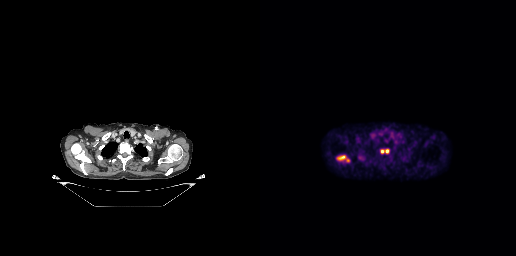
Coordinates are pixels of the whole 516×256 image, on the PET (right) panel. PSMA-avid tumor lesion bounding box (x1, y1, x2, y2): x1=336 y1=155 x2=349 y2=162. Small PSMA-avid foci (2 to 4 PET voxels across) near (center x, center y): (382, 151); (387, 151). Two-panel axial: CT | PSMA PET, 18F-PSMA tracer. Slice 215 of 263. PET matrix 256×256, 2.7 mm in-plane voxel size.